Left: CT. Right: PSMA PET, same axial level, 18F tracer. Slice 83 of 442. PET matrix 200×200, 4.1 mm in-plane voxel size.
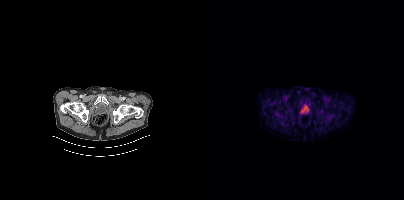
This slice has no annotated PSMA-avid lesion.